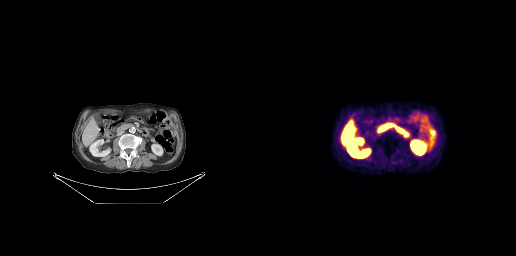
Two-panel axial: CT | PSMA PET, 18F tracer. PET matrix 256×256, 2.7 mm in-plane voxel size. No tumor lesions annotated on this slice.